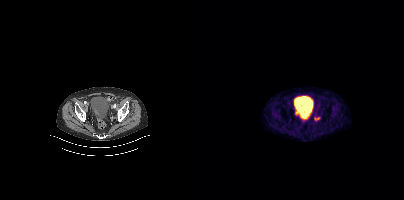
Only PSMA-avid lesion pieces thinner than 2 PET voxels on this slice (not listed).
modality: PSMA PET/CT | tracer: 68Ga | view: axial